redaction: privacy mask over head | modality: PSMA PET/CT | tracer: 18F | view: axial
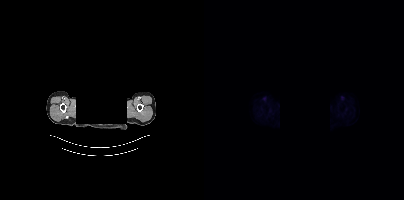
No tumor lesions annotated on this slice.